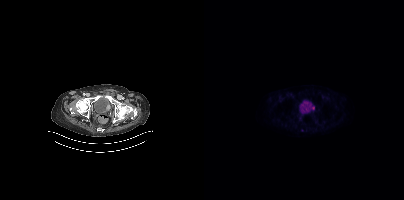
{"modality":"PSMA PET/CT","view":"axial","tracer":"18F","image_size":[404,200],"boxes_on":"pet_panel","coord_format":"x0,y0,x1,y1","partial":true,"lesion_bboxes":[],"small_foci_centers":[[312,107],[306,130]]}